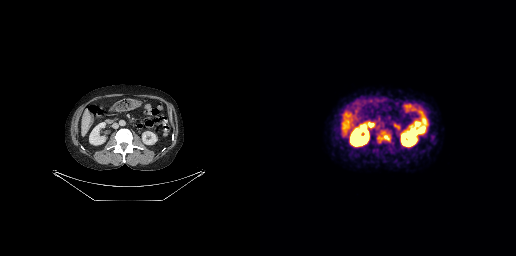
Paired axial CT (left) and PSMA PET (right), [18F]PSMA-1007 tracer. Acquired on GE Discovery 690. Slice position z = -501 mm. PET matrix 256×256, 2.7 mm in-plane voxel size. Coordinates are pixels of the whole 516×256 image, on the PET (right) panel. PSMA-avid tumor lesion bounding box (x1, y1, x2, y2): x1=377 y1=131 x2=390 y2=142.